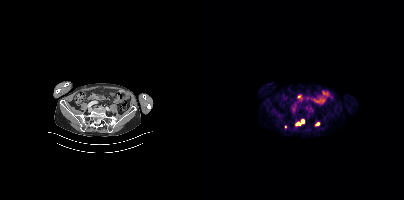
Paired axial CT (left) and PSMA PET (right), [18F]PSMA-1007 tracer. Slice 137 of 427. PET matrix 200×200, 4.1 mm in-plane voxel size. Coordinates are pixels of the whole 404×200 image, on the PET (right) panel. PSMA-avid tumor lesion bounding box (x0,y0,x1,y1): [295,119,305,126]. Small PSMA-avid foci (2 to 4 PET voxels across) near (center x, center y): (317, 123) (285, 126).